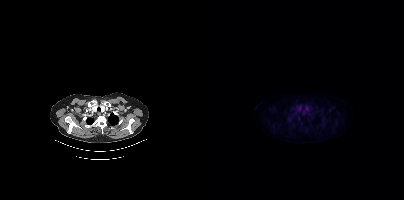
No tumor lesions annotated on this slice.